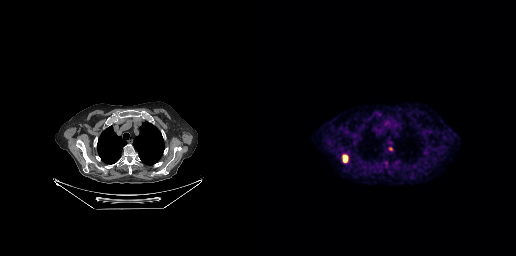
Coordinates are pixels of the whole 516×256 image, on the PET (right) panel. PSMA-avid tumor lesion bounding box (x1, y1, x2, y2): x1=342 y1=155 x2=348 y2=162. Small PSMA-avid focus (2 to 4 PET voxels across) near (center x, center y): (390, 148).